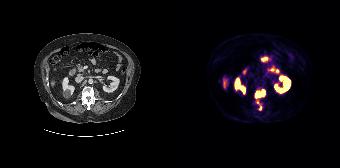
Coordinates are pixels of the whole 340×168 image, on the PET (right) panel. PSMA-avid tumor lesion bounding box (x0, y0)-(x1, y1): (255, 89)-(265, 98). Small PSMA-avid foci (2 to 4 PET voxels across) near (center x, center y): (260, 107) | (257, 102). Paired axial CT (left) and PSMA PET (right), 68Ga tracer. Acquired on Siemens Biograph 64-4R TruePoint.